Two-panel axial: CT | PSMA PET, 18F tracer. Slice 48 of 263. PET matrix 256×256, 2.7 mm in-plane voxel size.
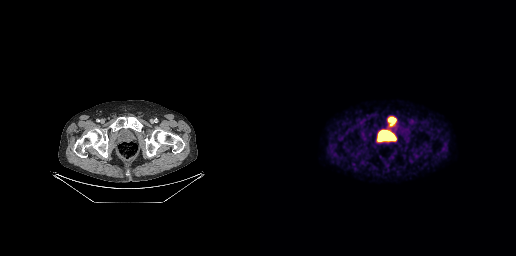
Coordinates are pixels of the whole 516×256 image, on the PET (right) panel. PSMA-avid tumor lesion bounding boxes:
| # | x0 | y0 | x1 | y1 |
|---|---|---|---|---|
| 1 | 388 | 117 | 396 | 125 |